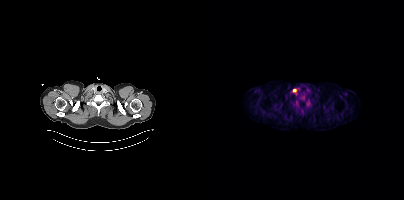
Coordinates are pixels of the whole 404×200 image, on the PET (right) panel. Small PSMA-avid focus (2 to 4 PET voxels across) near (center x, center y): (294, 90).